modality: PSMA PET/CT | tracer: 18F-PSMA | view: axial | PET matrix: 200×200
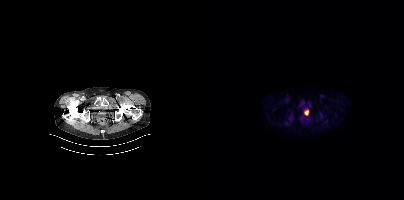
Coordinates are pixels of the whole 404×200 image, on the PET (right) panel. PSMA-avid tumor lesion bounding box (x1, y1, x2, y2): x1=304 y1=110 x2=308 y2=114.